- Paired axial CT (left) and PSMA PET (right), [18F]PSMA-1007 tracer
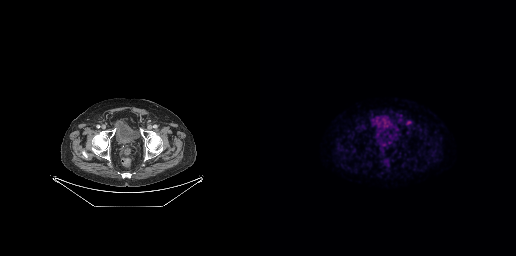
Findings: Coordinates are pixels of the whole 516×256 image, on the PET (right) panel. Small PSMA-avid foci (2 to 4 PET voxels across) near (center x, center y): (408, 122); (399, 120).